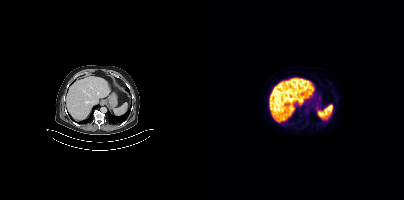
No tumor lesions annotated on this slice. Two-panel axial: CT | PSMA PET, [18F]PSMA-1007 tracer.